modality: PSMA PET/CT | tracer: 18F-PSMA | view: axial
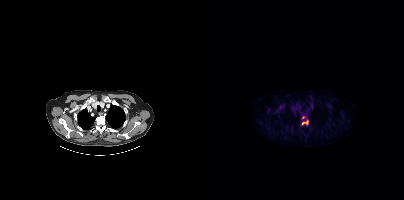
Coordinates are pixels of the whole 404×200 image, on the PET (right) panel. PSMA-avid tumor lesion bounding box (x1, y1, x2, y2): x1=301 y1=120 x2=308 y2=124. Small PSMA-avid focus (2 to 4 PET voxels across) near (center x, center y): (303, 117).